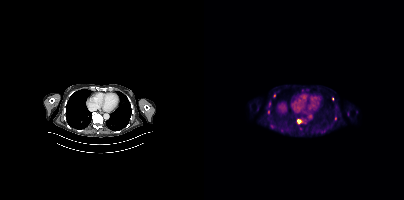
Coordinates are pixels of the whole 404×200 image, on the PET (right) panel. (showing 3 of 5 foci) Small PSMA-avid foci (2 to 4 PET voxels across) near (center x, center y): (299, 121), (268, 112), (274, 95).